modality: PSMA PET/CT | tracer: 18F | view: axial | PET matrix: 200×200
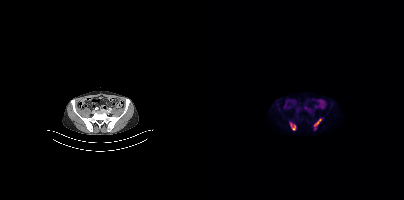
Coordinates are pixels of the whole 404×200 image, on the PET (right) panel. PSMA-avid tumor lesion bounding boxes (x0, y0)-(x1, y1): (290, 122)-(296, 130) / (314, 119)-(320, 125).